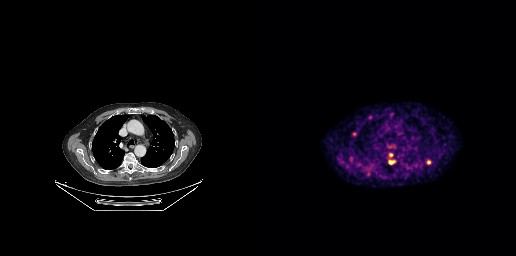
{"image_size":[516,256],"boxes_on":"pet_panel","coord_format":"x0,y0,x1,y1","partial":true,"lesion_bboxes":[],"small_foci_centers":[[369,116],[354,133],[390,154],[390,162],[368,173],[394,161]],"modality":"PSMA PET/CT","view":"axial","tracer":"68Ga-PSMA"}